Technique: Paired axial CT (left) and PSMA PET (right), 18F tracer. acquired on GE Discovery 690. slice 120 of 263. PET matrix 256×256, 2.7 mm in-plane voxel size.
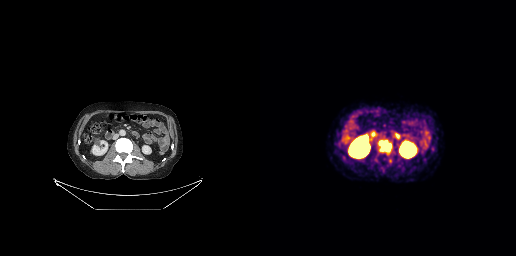
Findings: Coordinates are pixels of the whole 516×256 image, on the PET (right) panel. PSMA-avid tumor lesion bounding box (x0, y0)-(x1, y1): (378, 140)-(391, 153).